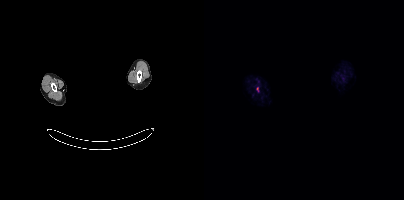
Coordinates are pixels of the whole 404×200 image, on the PET (right) panel. PSMA-avid tumor lesion bounding box (x1, y1, x2, y2): x1=257 y1=87 x2=258 y2=91.
modality: PSMA PET/CT | tracer: [18F]PSMA-1007 | view: axial | de-identification: facial region redacted